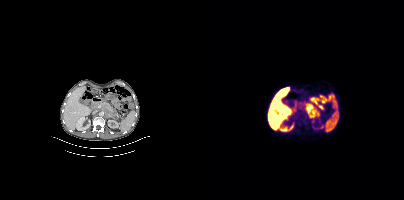
{"modality":"PSMA PET/CT","view":"axial","tracer":"18F-PSMA","image_size":[404,200],"boxes_on":"pet_panel","coord_format":"x0,y0,x1,y1","lesion_bboxes":[[306,103,318,117]]}